Technique: Left: CT. Right: PSMA PET, same axial level, 18F tracer. slice 49 of 401. PET matrix 200×200, 4.1 mm in-plane voxel size.
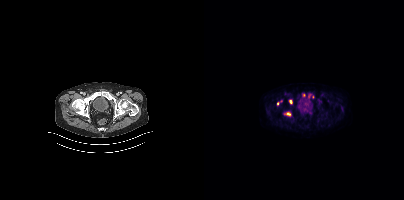
Findings: Coordinates are pixels of the whole 404×200 image, on the PET (right) panel. (showing 5 of 6 foci) PSMA-avid tumor lesion bounding boxes (x1, y1, x2, y2): x1=287 y1=112 x2=291 y2=116 | x1=308 y1=94 x2=311 y2=98. Small PSMA-avid foci (2 to 4 PET voxels across) near (center x, center y): (313, 97) | (290, 101) | (277, 103).